- Left: CT. Right: PSMA PET, same axial level, 18F tracer
- PET matrix 200×200, 4.1 mm in-plane voxel size
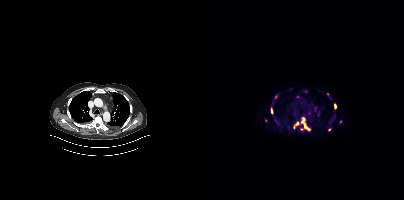
Findings: Coordinates are pixels of the whole 404×200 image, on the PET (right) panel. (showing 7 of 9 foci) PSMA-avid tumor lesion bounding boxes (x0, y0)-(x1, y1): (293, 117)-(310, 131) / (333, 103)-(336, 109) / (271, 108)-(272, 113). Small PSMA-avid foci (2 to 4 PET voxels across) near (center x, center y): (327, 94) / (329, 129) / (330, 98) / (340, 121).